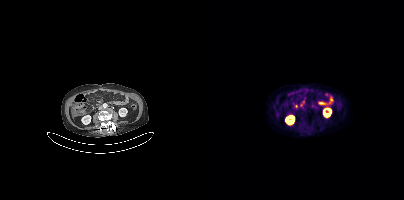
Two-panel axial: CT | PSMA PET, 18F-PSMA tracer. Acquired on Siemens Biograph mCT Flow 20. Slice 167 of 425. PET matrix 200×200, 4.1 mm in-plane voxel size. Coordinates are pixels of the whole 404×200 image, on the PET (right) panel. Small PSMA-avid focus (2 to 4 PET voxels across) near (center x, center y): (312, 106).